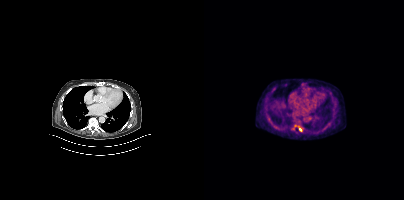
Coordinates are pixels of the whole 404×200 image, on the PET (right) panel. PSMA-avid tumor lesion bounding box (x0,y0,x1,y1): [298,126,302,131]. Left: CT. Right: PSMA PET, same axial level, 18F-PSMA tracer. Slice position z = -1174 mm. PET matrix 200×200, 4.1 mm in-plane voxel size.